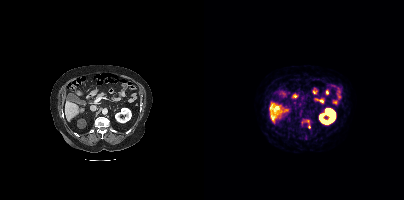
modality: PSMA PET/CT | tracer: 68Ga-PSMA | view: axial | PET matrix: 200×200
Coordinates are pixels of the whole 404×200 image, on the PET (right) panel. (showing 2 of 3 foci) Small PSMA-avid foci (2 to 4 PET voxels across) near (center x, center y): (309, 126) / (308, 121).